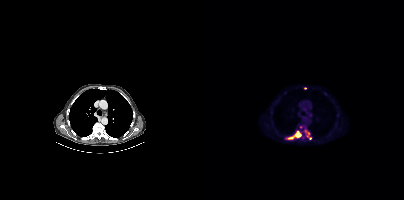
Coordinates are pixels of the whole 404×200 image, on the PET (right) panel. (showing 4 of 6 foci) PSMA-avid tumor lesion bounding boxes (x0,y0,x1,y1): [288,131,300,139]; [306,131,309,135]. Small PSMA-avid foci (2 to 4 PET voxels across) near (center x, center y): (305, 88); (310, 138).